Two-panel axial: CT | PSMA PET, 18F tracer. Acquired on GE Discovery 690. Slice 71 of 263. PET matrix 256×256, 2.7 mm in-plane voxel size.
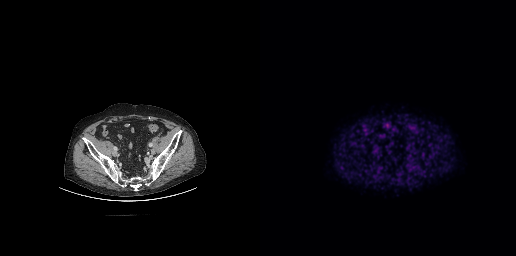
No tumor lesions annotated on this slice.